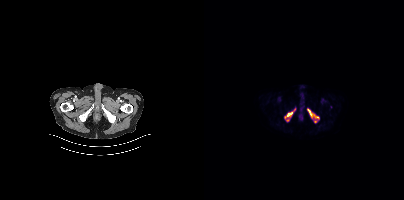
Two-panel axial: CT | PSMA PET, [18F]PSMA-1007 tracer. Acquired on Siemens Biograph mCT Flow 20. Slice position z = -982 mm. Coordinates are pixels of the whole 404×200 image, on the PET (right) panel. PSMA-avid tumor lesion bounding boxes (x0,y0,x1,y1): [307,109,319,122], [285,108,295,121].